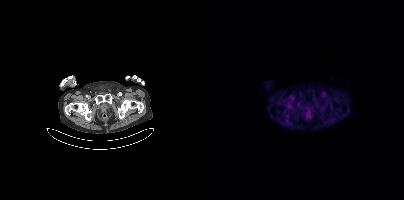
{"modality":"PSMA PET/CT","view":"axial","tracer":"18F","image_size":[404,200],"boxes_on":"pet_panel","coord_format":"x0,y0,x1,y1","psma_avid_lesions":false}